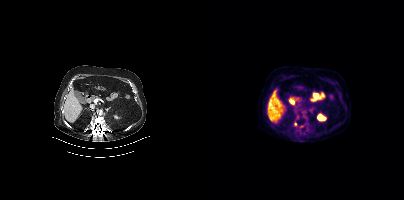
Coordinates are pixels of the whole 404×200 image, on the PET (right) panel. Small PSMA-avid focus (2 to 4 PET voxels across) near (center x, center y): (295, 124).